Two-panel axial: CT | PSMA PET, 18F-PSMA tracer. Slice position z = -751 mm.
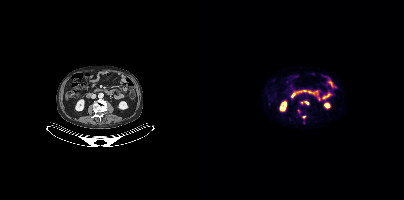
Coordinates are pixels of the whole 404×200 image, on the PET (right) panel. (showing 2 of 3 foci) Small PSMA-avid foci (2 to 4 PET voxels across) near (center x, center y): (303, 117), (306, 102).